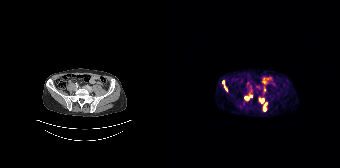
Coordinates are pixels of the whole 340×168 image, on the PET (right) panel. (showing 7 of 8 foci) PSMA-avid tumor lesion bounding boxes (x0, y0)-(x1, y1): (259, 99)-(264, 102) / (263, 106)-(266, 110) / (224, 86)-(227, 90). Small PSMA-avid foci (2 to 4 PET voxels across) near (center x, center y): (246, 98) / (223, 82) / (250, 95) / (265, 103).